Technique: Left: CT. Right: PSMA PET, same axial level, 18F tracer. acquired on Siemens Biograph mCT Flow 20. slice 401 of 435. PET matrix 200×200, 4.1 mm in-plane voxel size.
Note: Privacy masking over the head, with the pixels inside a rectangle set to black.
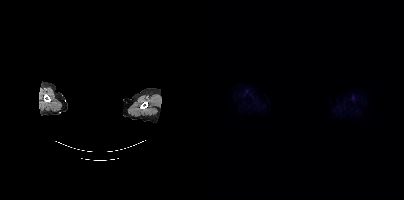
Findings: This slice has no annotated PSMA-avid lesion.